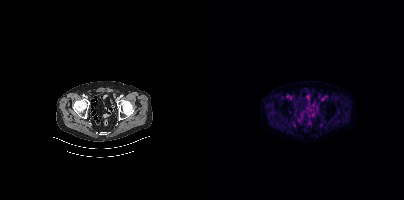
Negative for PSMA-avid disease on this slice.